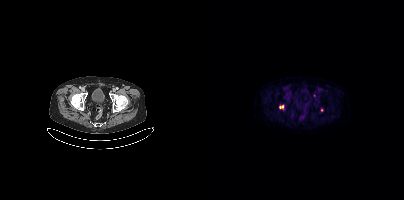
{"image_size":[404,200],"boxes_on":"pet_panel","coord_format":"x0,y0,x1,y1","lesion_bboxes":[],"small_foci_centers":[[280,106],[322,110],[314,95]],"modality":"PSMA PET/CT","view":"axial","tracer":"[18F]PSMA-1007"}